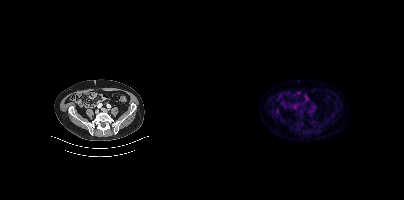
Two-panel axial: CT | PSMA PET, 68Ga tracer. PET matrix 200×200, 4.1 mm in-plane voxel size. Coordinates are pixels of the whole 404×200 image, on the PET (right) panel. Small PSMA-avid focus (2 to 4 PET voxels across) near (center x, center y): (277, 111).